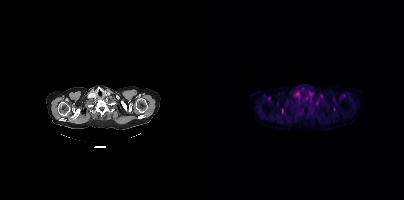
Left: CT. Right: PSMA PET, same axial level, [18F]PSMA-1007 tracer. Only PSMA-avid lesion pieces thinner than 2 PET voxels on this slice (not listed).